- Paired axial CT (left) and PSMA PET (right), [68Ga]Ga-PSMA-11 tracer
- acquired on Siemens Biograph 64-4R TruePoint
- PET matrix 168×168, 4.1 mm in-plane voxel size
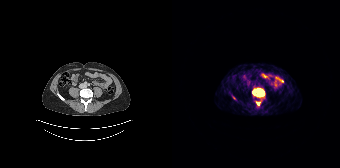
Findings: Coordinates are pixels of the whole 340×168 image, on the PET (right) panel. PSMA-avid tumor lesion bounding box (x0,y0,x1,y1): [252,88,264,96]. Small PSMA-avid foci (2 to 4 PET voxels across) near (center x, center y): (258, 103), (233, 97).